- Two-panel axial: CT | PSMA PET, 18F-PSMA tracer
- slice 156 of 387
- PET matrix 200×200, 4.1 mm in-plane voxel size
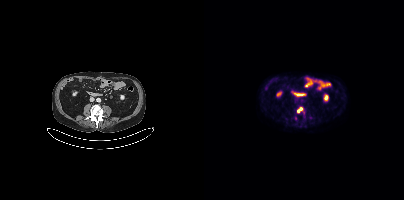
Findings: Coordinates are pixels of the whole 404×200 image, on the PET (right) panel. PSMA-avid tumor lesion bounding box (x0, y0)-(x1, y1): (297, 107)-(302, 112). Small PSMA-avid focus (2 to 4 PET voxels across) near (center x, center y): (310, 117).